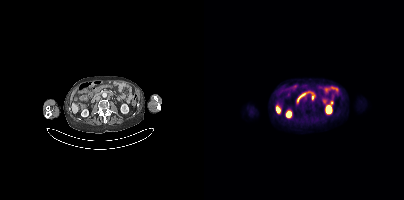
{"modality":"PSMA PET/CT","view":"axial","tracer":"18F","image_size":[404,200],"boxes_on":"pet_panel","coord_format":"x0,y0,x1,y1","lesion_bboxes":[],"small_foci_centers":[[304,98]]}